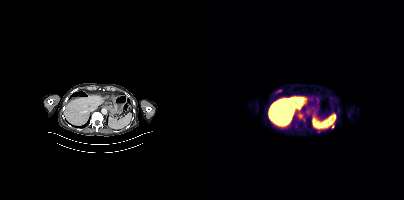
Two-panel axial: CT | PSMA PET, [18F]PSMA-1007 tracer. Coordinates are pixels of the whole 404×200 image, on the PET (right) panel. Small PSMA-avid foci (2 to 4 PET voxels across) near (center x, center y): (318, 131) (332, 126).